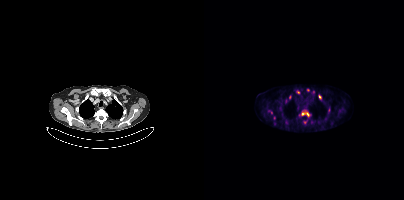
Coordinates are pixels of the whole 404×200 image, on the PET (right) panel. (showing 2 of 7 foci) PSMA-avid tumor lesion bounding box (x0,y0,x1,y1): [301,112,309,116]. Small PSMA-avid focus (2 to 4 PET voxels across) near (center x, center y): (319, 96).
modality: PSMA PET/CT | tracer: [18F]PSMA-1007 | view: axial